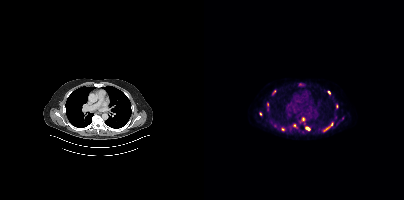
Coordinates are pixels of the whole 404×200 image, on the PET (right) panel. PSMA-avid tumor lesion bounding boxes (partial; 3 more foci not listed):
| # | x0 | y0 | x1 | y1 |
|---|---|---|---|---|
| 1 | 305 | 126 | 310 | 130 |
Small PSMA-avid foci (2 to 4 PET voxels across) near (center x, center y): (303, 118); (283, 129); (329, 92); (294, 125); (331, 124); (260, 113); (326, 128).
Left: CT. Right: PSMA PET, same axial level, 18F tracer. Acquired on Siemens Biograph mCT Flow 20. PET matrix 200×200, 4.1 mm in-plane voxel size.